Paired axial CT (left) and PSMA PET (right), 18F tracer.
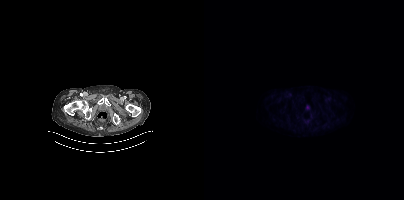
Negative for PSMA-avid disease on this slice.